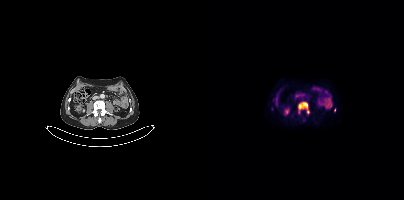
{"modality":"PSMA PET/CT","view":"axial","tracer":"[18F]PSMA-1007","image_size":[404,200],"boxes_on":"pet_panel","coord_format":"x0,y0,x1,y1","lesion_bboxes":[[298,101,309,114]],"small_foci_centers":[[334,109]]}